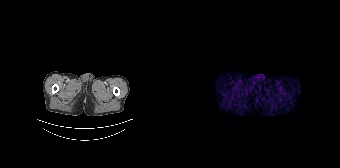
Left: CT. Right: PSMA PET, same axial level, 68Ga-PSMA tracer. Slice 37 of 195. Negative for PSMA-avid disease on this slice.